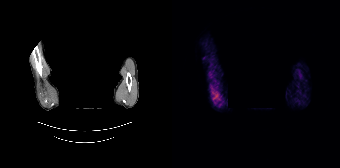
Technique: Two-panel axial: CT | PSMA PET, 68Ga tracer. PET matrix 168×168, 4.1 mm in-plane voxel size.
Note: Face de-identified by blanking a block of the head.
Findings: No PSMA-avid tumor lesions on this slice.